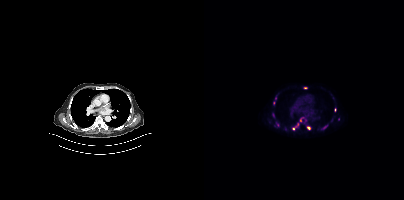
Coordinates are pixels of the whole 404×200 image, on the PET (right) panel. (showing 3 of 4 foci) Small PSMA-avid foci (2 to 4 PET voxels across) near (center x, center y): (305, 87), (308, 128), (293, 128).